redaction: facial region redacted | modality: PSMA PET/CT | tracer: 18F | view: axial
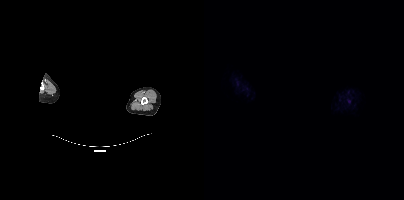
This slice has no annotated PSMA-avid lesion.